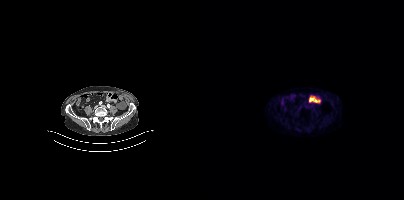
- Paired axial CT (left) and PSMA PET (right), 18F-PSMA tracer
- slice 131 of 389
- PET matrix 200×200, 4.1 mm in-plane voxel size
Findings: No PSMA-avid tumor lesions on this slice.